- Left: CT. Right: PSMA PET, same axial level, 18F tracer
- acquired on Siemens Biograph mCT Flow 20
- slice 253 of 403
- PET matrix 200×200, 4.1 mm in-plane voxel size
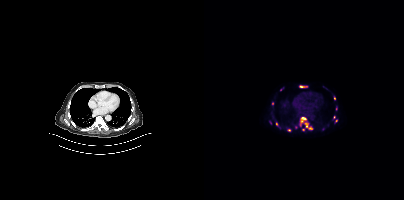
Findings: Coordinates are pixels of the whole 404×200 image, on the PET (right) panel. (showing 7 of 12 foci) PSMA-avid tumor lesion bounding box (x0,y0,x1,y1): [301,117,306,119]. Small PSMA-avid foci (2 to 4 PET voxels across) near (center x, center y): (272, 103) (301, 86) (334, 98) (306, 126) (336, 120) (276, 123).